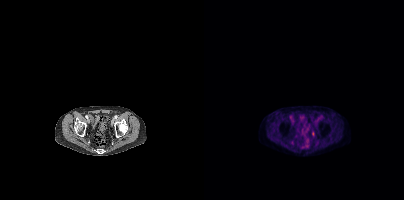
- Left: CT. Right: PSMA PET, same axial level, 18F-PSMA tracer
- acquired on Siemens Biograph mCT Flow 20
- PET matrix 200×200, 4.1 mm in-plane voxel size
Findings: No tumor lesions annotated on this slice.